Two-panel axial: CT | PSMA PET, 68Ga tracer. Acquired on Siemens Biograph 64-4R TruePoint. PET matrix 168×168, 4.1 mm in-plane voxel size.
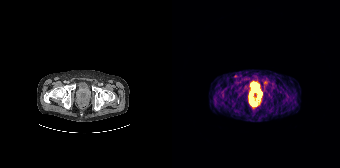
Coordinates are pixels of the whole 340×168 image, on the PET (right) panel. PSMA-avid tumor lesion bounding boxes:
| # | x0 | y0 | x1 | y1 |
|---|---|---|---|---|
| 1 | 249 | 88 | 262 | 105 |